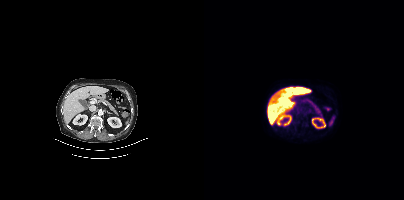
- Two-panel axial: CT | PSMA PET, 18F-PSMA tracer
Findings: No PSMA-avid tumor lesions on this slice.